Left: CT. Right: PSMA PET, same axial level, 18F-PSMA tracer. Acquired on Siemens Biograph mCT Flow 20. Slice position z = -1407 mm. PET matrix 200×200, 4.1 mm in-plane voxel size.
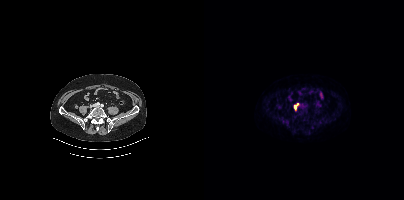
Coordinates are pixels of the whole 404×200 image, on the PET (right) panel. (showing 1 of 2 foci) PSMA-avid tumor lesion bounding box (x0,y0,x1,y1): [294,105,296,109].